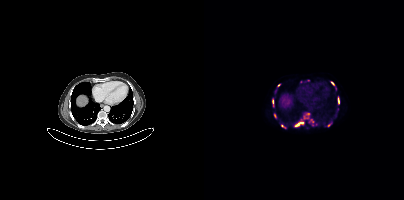
- Paired axial CT (left) and PSMA PET (right), 18F-PSMA tracer
Findings: Coordinates are pixels of the whole 404×200 image, on the PET (right) panel. (showing 9 of 14 foci) PSMA-avid tumor lesion bounding boxes (x0,y0,x1,y1): [338,96,339,104], [299,122,303,125]. Small PSMA-avid foci (2 to 4 PET voxels across) near (center x, center y): (312, 120), (332, 83), (274, 115), (329, 125), (272, 101), (308, 113), (282, 125).